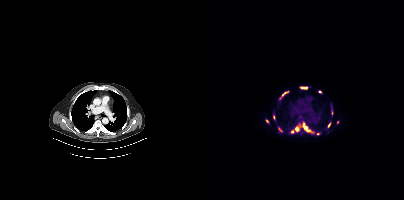
Two-panel axial: CT | PSMA PET, 18F tracer. Coordinates are pixels of the whole 404×200 image, on the PET (right) panel. (showing 9 of 13 foci) PSMA-avid tumor lesion bounding boxes (x1, y1, x2, y2): x1=303 y1=123 x2=310 y2=132 | x1=295 y1=127 x2=298 y2=131 | x1=302 y1=87 x2=306 y2=88 | x1=328 y1=123 x2=330 y2=127 | x1=282 y1=92 x2=286 y2=95. Small PSMA-avid foci (2 to 4 PET voxels across) near (center x, center y): (318, 133) | (267, 121) | (292, 131) | (280, 130).